Paired axial CT (left) and PSMA PET (right), [18F]PSMA-1007 tracer.
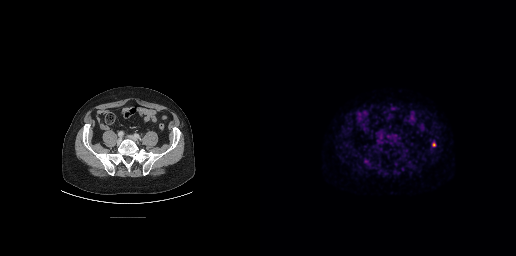
Coordinates are pixels of the whole 516×256 image, on the PET (right) panel. PSMA-avid tumor lesion bounding boxes:
| # | x0 | y0 | x1 | y1 |
|---|---|---|---|---|
| 1 | 432 | 141 | 436 | 146 |